Two-panel axial: CT | PSMA PET, 18F-PSMA tracer. Acquired on Siemens Biograph mCT Flow 20.
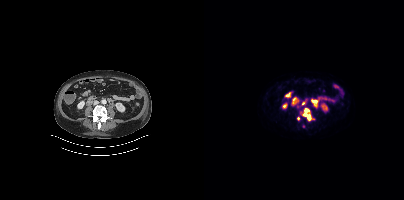
Coordinates are pixels of the whole 404×200 image, on the PET (right) panel. PSMA-avid tumor lesion bounding box (x1, y1, x2, y2): x1=303 y1=108 x2=310 y2=120. Small PSMA-avid foci (2 to 4 PET voxels across) near (center x, center y): (303, 103); (298, 118).